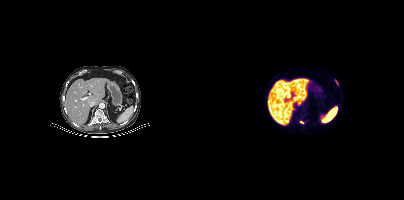
{"modality":"PSMA PET/CT","view":"axial","tracer":"18F","image_size":[404,200],"boxes_on":"pet_panel","coord_format":"x0,y0,x1,y1","partial":true,"lesion_bboxes":[],"small_foci_centers":[[301,122]]}